Paired axial CT (left) and PSMA PET (right), 18F-PSMA tracer.
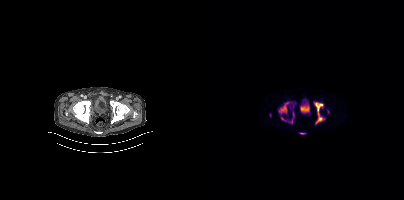
Coordinates are pixels of the whole 404×200 image, on the PET (right) panel. (showing 4 of 7 foci) PSMA-avid tumor lesion bounding boxes (x1, y1, x2, y2): x1=315 y1=102 x2=323 y2=123; x1=279 y1=102 x2=288 y2=113; x1=281 y1=117 x2=285 y2=121; x1=300 y1=133 x2=304 y2=134.